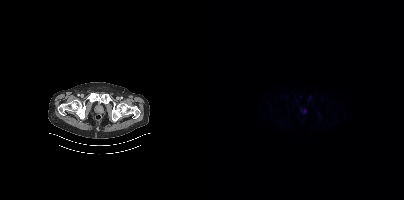
This slice has no annotated PSMA-avid lesion.
modality: PSMA PET/CT | tracer: [18F]PSMA-1007 | view: axial | PET matrix: 200×200